Left: CT. Right: PSMA PET, same axial level, 68Ga tracer. Acquired on Siemens Biograph mCT Flow 20.
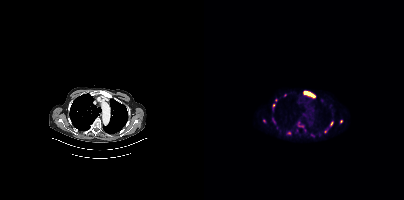
Coordinates are pixels of the whole 404×200 image, on the PET (right) panel. (showing 7 of 12 foci) PSMA-avid tumor lesion bounding boxes (x1, y1, x2, y2): x1=304 y1=91 x2=315 y2=97; x1=325 y1=128 x2=328 y2=132; x1=272 y1=118 x2=274 y2=122. Small PSMA-avid foci (2 to 4 PET voxels across) near (center x, center y): (331, 123); (302, 126); (341, 121); (273, 105).